Two-panel axial: CT | PSMA PET, [18F]PSMA-1007 tracer. Slice position z = -296 mm.
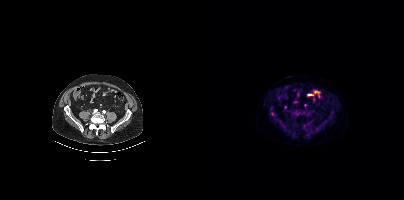
Coordinates are pixels of the whole 404×200 image, on the PET (right) panel. Small PSMA-avid focus (2 to 4 PET voxels across) near (center x, center y): (272, 114).